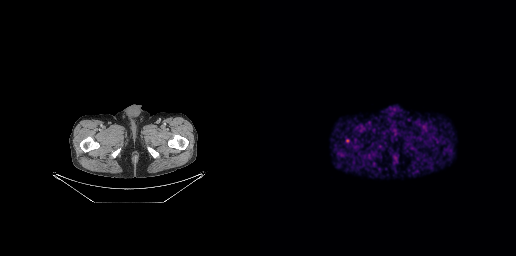
Coordinates are pixels of the whole 516×256 image, on the PET (right) panel. Small PSMA-avid focus (2 to 4 PET voxels across) near (center x, center y): (347, 140).